modality: PSMA PET/CT | tracer: [18F]PSMA-1007 | view: axial
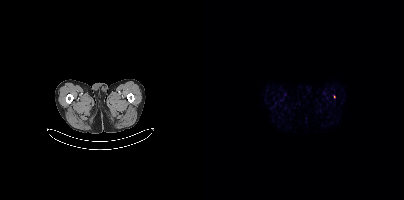
Only PSMA-avid lesion pieces thinner than 2 PET voxels on this slice (not listed).